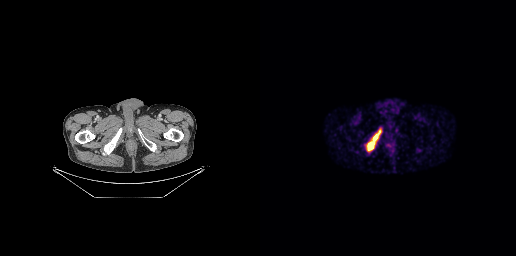
- Left: CT. Right: PSMA PET, same axial level, 68Ga-PSMA tracer
- slice position z = -889 mm
- PET matrix 256×256, 2.7 mm in-plane voxel size
Findings: Coordinates are pixels of the whole 516×256 image, on the PET (right) panel. PSMA-avid tumor lesion bounding box (x0, y0)-(x1, y1): (366, 128)-(381, 151).